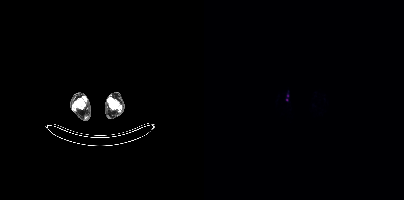
{"modality":"PSMA PET/CT","view":"axial","tracer":"18F","image_size":[404,200],"boxes_on":"pet_panel","coord_format":"x0,y0,x1,y1","lesion_bboxes":[],"small_foci_centers":[[287,95],[286,99]]}